Technique: Left: CT. Right: PSMA PET, same axial level, [18F]PSMA-1007 tracer. acquired on Siemens Biograph mCT Flow 20. slice 235 of 417.
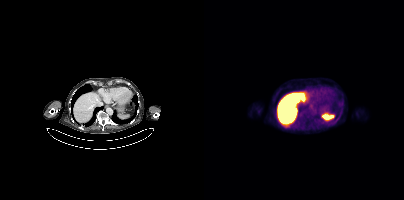
Findings: This slice has no annotated PSMA-avid lesion.